Paired axial CT (left) and PSMA PET (right), 68Ga tracer. Slice position z = -1053 mm. PET matrix 256×256, 2.7 mm in-plane voxel size.
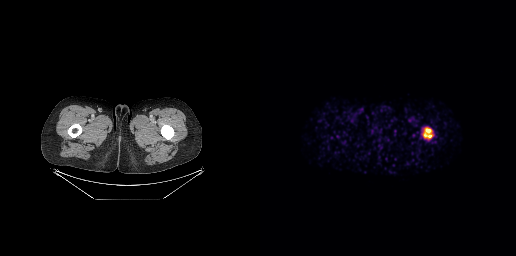
Coordinates are pixels of the whole 516×256 image, on the PET (right) panel. PSMA-avid tumor lesion bounding boxes:
| # | x0 | y0 | x1 | y1 |
|---|---|---|---|---|
| 1 | 423 | 128 | 432 | 138 |